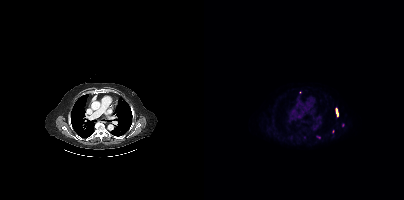
modality: PSMA PET/CT | tracer: [18F]PSMA-1007 | view: axial | PET matrix: 200×200
Coordinates are pixels of the whole 404×200 image, on the PET (right) panel. (showing 1 of 3 foci) PSMA-avid tumor lesion bounding box (x1, y1, x2, y2): x1=336 y1=108 x2=338 y2=116.